Technique: Two-panel axial: CT | PSMA PET, 18F-PSMA tracer.
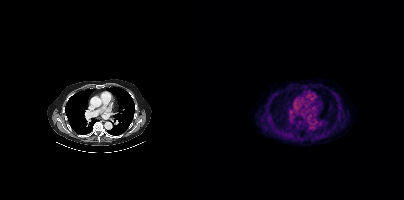
Findings: No PSMA-avid tumor lesions on this slice.